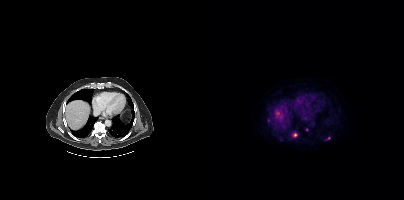
{"image_size":[404,200],"boxes_on":"pet_panel","coord_format":"x0,y0,x1,y1","partial":true,"lesion_bboxes":[[292,133,297,137]],"small_foci_centers":[[328,138],[306,129]],"modality":"PSMA PET/CT","view":"axial","tracer":"18F"}